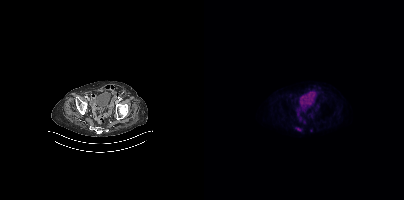
Paired axial CT (left) and PSMA PET (right), [18F]PSMA-1007 tracer. Slice 77 of 383. PET matrix 200×200, 4.1 mm in-plane voxel size.
Coordinates are pixels of the whole 404×200 image, on the PET (right) panel. PSMA-avid tumor lesion bounding boxes:
| # | x0 | y0 | x1 | y1 |
|---|---|---|---|---|
| 1 | 296 | 127 | 301 | 130 |
Small PSMA-avid focus (2 to 4 PET voxels across) near (center x, center y): (311, 130).